modality: PSMA PET/CT | tracer: 18F-PSMA | view: axial | PET matrix: 256×256
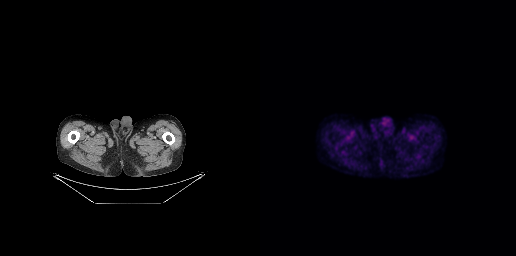
No PSMA-avid tumor lesions on this slice.